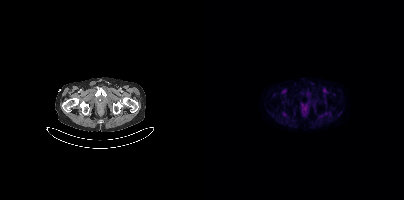
- Paired axial CT (left) and PSMA PET (right), 18F tracer
- acquired on Siemens Biograph mCT Flow 20
- slice 55 of 401
Findings: Negative for PSMA-avid disease on this slice.